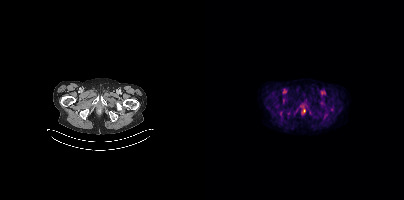
Technique: Paired axial CT (left) and PSMA PET (right), 18F tracer. slice 48 of 429. PET matrix 200×200, 4.1 mm in-plane voxel size.
Findings: This slice has no annotated PSMA-avid lesion.